Technique: Paired axial CT (left) and PSMA PET (right), 18F tracer. acquired on Siemens Biograph mCT Flow 20.
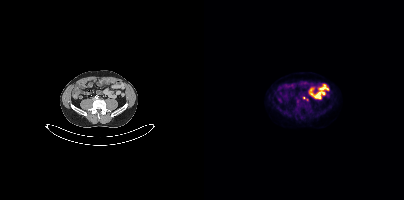
Findings: Coordinates are pixels of the whole 404×200 image, on the PET (right) panel. (showing 1 of 2 foci) Small PSMA-avid focus (2 to 4 PET voxels across) near (center x, center y): (304, 98).